- Left: CT. Right: PSMA PET, same axial level, 68Ga-PSMA tracer
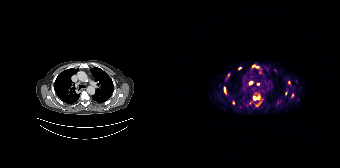
Findings: Coordinates are pixels of the whole 340×168 image, on the PET (right) panel. (showing 7 of 11 foci) PSMA-avid tumor lesion bounding boxes (x0,y0,x1,y1): [224,87,225,92]; [254,97,258,99]. Small PSMA-avid foci (2 to 4 PET voxels across) near (center x, center y): (257, 105); (250, 82); (228, 74); (289, 82); (257, 66).